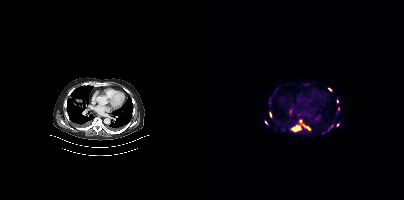
{"image_size":[404,200],"boxes_on":"pet_panel","coord_format":"x0,y0,x1,y1","lesion_bboxes":[[290,119,311,131],[269,112,271,117]],"small_foci_centers":[[329,89],[337,124],[266,122],[337,101],[338,108],[331,126]],"modality":"PSMA PET/CT","view":"axial","tracer":"[18F]PSMA-1007"}